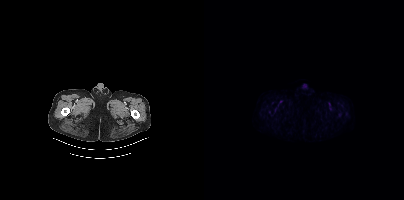
Two-panel axial: CT | PSMA PET, 18F tracer. Slice 40 of 450. PET matrix 200×200, 4.1 mm in-plane voxel size. No PSMA-avid tumor lesions on this slice.